Any black rectangle over the head is a privacy mask, not anatomy.
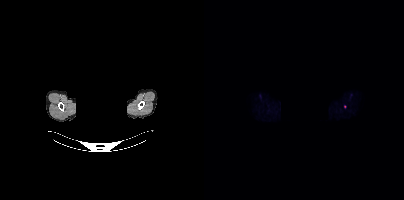
Coordinates are pixels of the whole 404×200 image, on the PET (right) panel. Small PSMA-avid focus (2 to 4 PET voxels across) near (center x, center y): (344, 106).